de-identification: privacy mask over head | modality: PSMA PET/CT | tracer: 18F-PSMA | view: axial
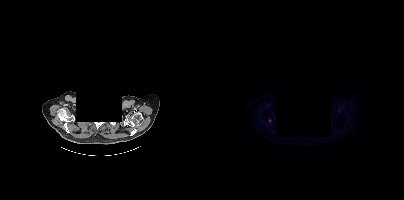
Coordinates are pixels of the whole 404×200 image, on the PET (right) panel. Small PSMA-avid focus (2 to 4 PET voxels across) near (center x, center y): (269, 120).